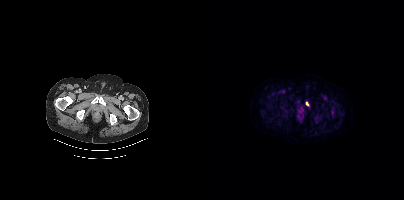
{"modality":"PSMA PET/CT","view":"axial","tracer":"18F-PSMA","image_size":[404,200],"boxes_on":"pet_panel","coord_format":"x0,y0,x1,y1","lesion_bboxes":[[306,101,309,106]]}